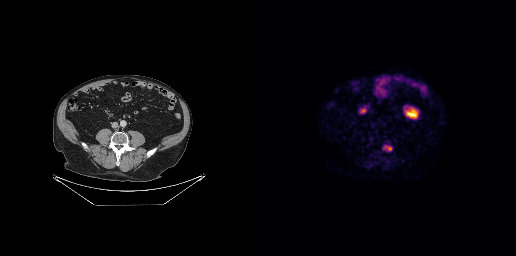
Two-panel axial: CT | PSMA PET, [18F]PSMA-1007 tracer. Slice 114 of 263. PET matrix 256×256, 2.7 mm in-plane voxel size. Coordinates are pixels of the whole 516×256 image, on the PET (right) panel. PSMA-avid tumor lesion bounding box (x0, y0)-(x1, y1): (382, 144)-(392, 151).